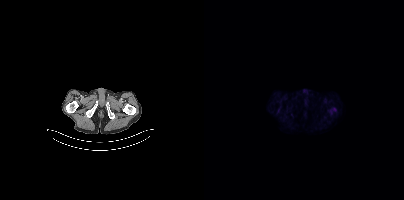
Paired axial CT (left) and PSMA PET (right), 18F tracer. Acquired on Siemens Biograph mCT Flow 20. Slice position z = -56 mm. PET matrix 200×200, 4.1 mm in-plane voxel size. No PSMA-avid tumor lesions on this slice.